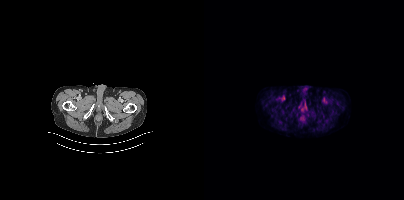
- Left: CT. Right: PSMA PET, same axial level, [18F]PSMA-1007 tracer
- acquired on Siemens Biograph mCT Flow 20
Findings: Negative for PSMA-avid disease on this slice.